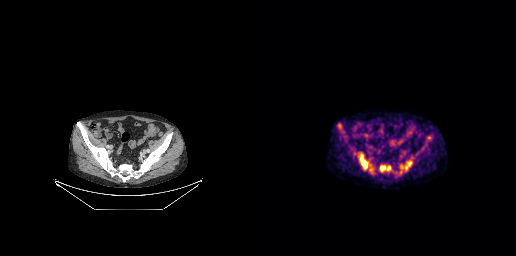
- Left: CT. Right: PSMA PET, same axial level, [18F]PSMA-1007 tracer
- PET matrix 256×256, 2.7 mm in-plane voxel size
Findings: Coordinates are pixels of the whole 516×256 image, on the PET (right) panel. (showing 7 of 8 foci) PSMA-avid tumor lesion bounding boxes (x0, y0)-(x1, y1): (359, 153)-(368, 169) | (401, 160)-(412, 171) | (380, 165)-(391, 171) | (337, 124)-(344, 132). Small PSMA-avid foci (2 to 4 PET voxels across) near (center x, center y): (371, 169) | (422, 148) | (427, 138).